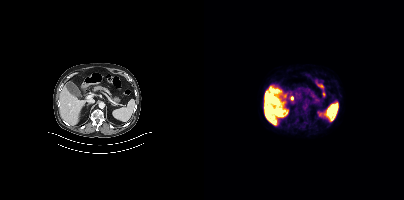
Negative for PSMA-avid disease on this slice.